Privacy masking over the head, with the pixels inside a rectangle set to black. Left: CT. Right: PSMA PET, same axial level, 68Ga-PSMA tracer. Acquired on Siemens Biograph 64-4R TruePoint. PET matrix 168×168, 4.1 mm in-plane voxel size.
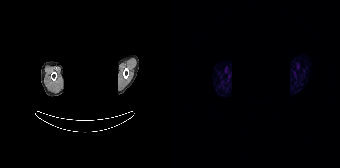
No PSMA-avid tumor lesions on this slice.